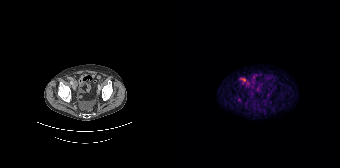
Coordinates are pixels of the whole 340×168 image, on the PET (right) panel. PSMA-avid tumor lesion bounding box (x1, y1, x2, y2): x1=240 y1=77 x2=246 y2=82.